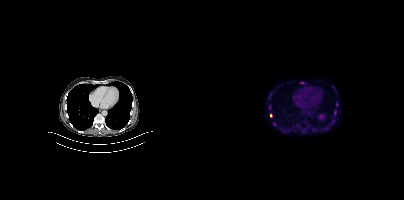
Findings: Coordinates are pixels of the whole 404×200 image, on the PET (right) panel. (showing 6 of 7 foci) PSMA-avid tumor lesion bounding boxes (x0,y0,x1,y1): [334,110,336,114] [300,82,304,83]. Small PSMA-avid foci (2 to 4 PET voxels across) near (center x, center y): (271, 115) (336, 103) (270, 94) (269, 106).
Technique: Two-panel axial: CT | PSMA PET, [18F]PSMA-1007 tracer. acquired on Siemens Biograph mCT Flow 20. slice position z = -392 mm. PET matrix 200×200, 4.1 mm in-plane voxel size.